modality: PSMA PET/CT | tracer: 18F-PSMA | view: axial | redaction: head region blacked out before release
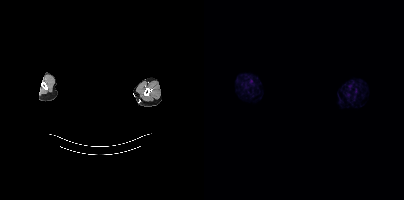
This slice has no annotated PSMA-avid lesion.